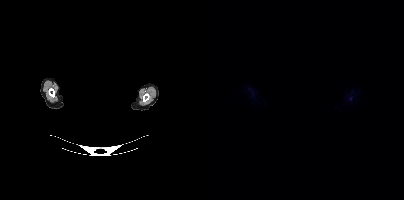
{"image_size":[404,200],"boxes_on":"pet_panel","coord_format":"x0,y0,x1,y1","psma_avid_lesions":false,"modality":"PSMA PET/CT","view":"axial","tracer":"18F-PSMA","deidentification":"privacy mask over head"}